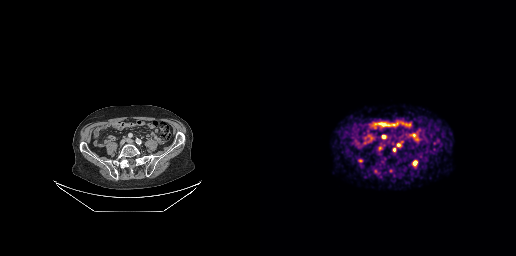
{"modality":"PSMA PET/CT","view":"axial","tracer":"[68Ga]Ga-PSMA-11","image_size":[516,256],"boxes_on":"pet_panel","coord_format":"x0,y0,x1,y1","partial":true,"lesion_bboxes":[[382,135,386,138],[413,161,417,165]],"small_foci_centers":[[398,144],[394,149],[391,170],[379,148]]}